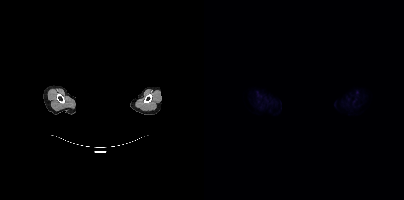
{"image_size":[404,200],"boxes_on":"pet_panel","coord_format":"x0,y0,x1,y1","psma_avid_lesions":false,"modality":"PSMA PET/CT","view":"axial","tracer":"18F-PSMA","de-identification":"rectangular block over head set to black"}